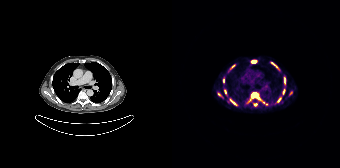
Two-panel axial: CT | PSMA PET, 68Ga tracer. PET matrix 168×168, 4.1 mm in-plane voxel size. Coordinates are pixels of the whole 340×168 image, on the PET (right) panel. (showing 10 of 12 foci) PSMA-avid tumor lesion bounding boxes (x0, y0)-(x1, y1): (251, 92)-(258, 98) / (284, 78)-(285, 84) / (252, 60)-(256, 62) / (271, 62)-(277, 67) / (289, 91)-(292, 95). Small PSMA-avid foci (2 to 4 PET voxels across) near (center x, center y): (283, 91) / (279, 99) / (255, 105) / (223, 80) / (233, 65).